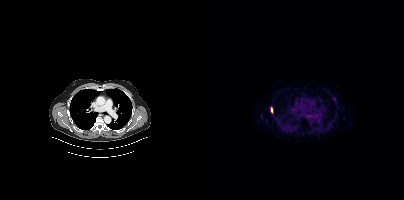
Left: CT. Right: PSMA PET, same axial level, 68Ga tracer. Acquired on Siemens Biograph mCT Flow 20. Slice 296 of 407. PET matrix 200×200, 4.1 mm in-plane voxel size. Coordinates are pixels of the whole 404×200 image, on the PET (right) panel. PSMA-avid tumor lesion bounding box (x1, y1, x2, y2): x1=271 y1=107 x2=272 y2=112.